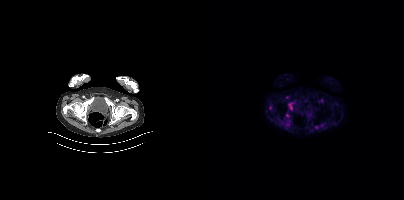
Only PSMA-avid lesion pieces thinner than 2 PET voxels on this slice (not listed).